- Paired axial CT (left) and PSMA PET (right), 18F-PSMA tracer
- slice 156 of 440
- PET matrix 200×200, 4.1 mm in-plane voxel size
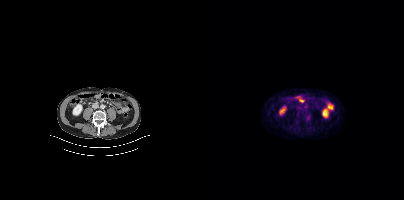
Findings: Coordinates are pixels of the whole 404×200 image, on the PET (right) panel. Small PSMA-avid focus (2 to 4 PET voxels across) near (center x, center y): (307, 116).